Paired axial CT (left) and PSMA PET (right), 18F tracer.
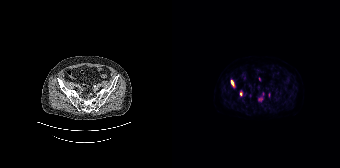
Coordinates are pixels of the whole 340×168 image, on the PET (right) panel. (showing 4 of 5 foci) PSMA-avid tumor lesion bounding boxes (x0, y0)-(x1, y1): (231, 80)-(235, 87); (240, 91)-(242, 95). Small PSMA-avid foci (2 to 4 PET voxels across) near (center x, center y): (260, 99); (259, 79).